Two-panel axial: CT | PSMA PET, 18F-PSMA tracer. Slice 26 of 354.
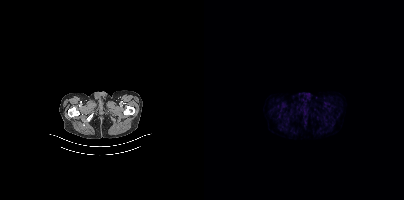
This slice has no annotated PSMA-avid lesion.